Left: CT. Right: PSMA PET, same axial level, [68Ga]Ga-PSMA-11 tracer. Acquired on GE Discovery 690. PET matrix 256×256, 2.7 mm in-plane voxel size.
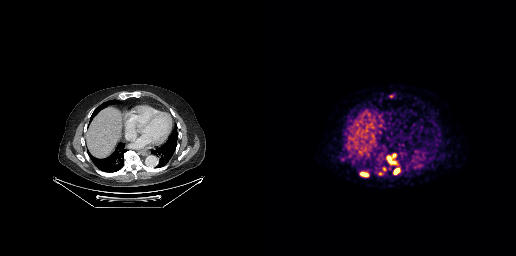
Coordinates are pixels of the whole 516×256 image, on the PET (right) panel. PSMA-avid tumor lesion bounding boxes:
| # | x0 | y0 | x1 | y1 |
|---|---|---|---|---|
| 1 | 387 | 154 | 396 | 163 |
| 2 | 360 | 172 | 368 | 176 |
| 3 | 394 | 168 | 399 | 174 |
| 4 | 379 | 167 | 386 | 174 |
| 5 | 389 | 95 | 393 | 97 |